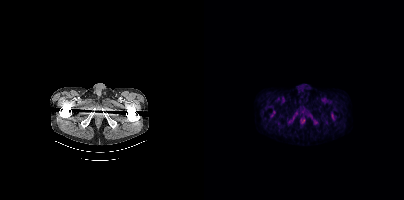
This slice has no annotated PSMA-avid lesion.